Any black rectangle over the head is a privacy mask, not anatomy.
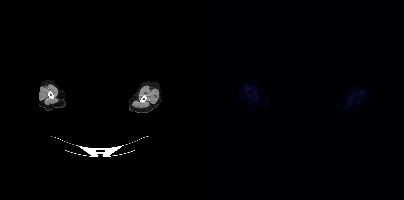
Negative for PSMA-avid disease on this slice.